- Two-panel axial: CT | PSMA PET, [68Ga]Ga-PSMA-11 tracer
- PET matrix 256×256, 2.7 mm in-plane voxel size
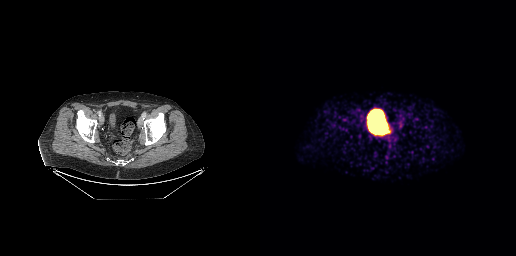
Findings: No PSMA-avid tumor lesions on this slice.